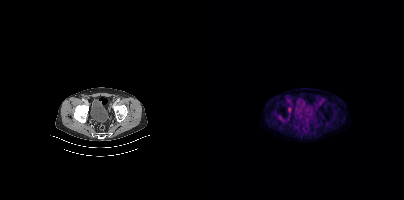
Negative for PSMA-avid disease on this slice. Paired axial CT (left) and PSMA PET (right), 18F tracer. PET matrix 200×200, 4.1 mm in-plane voxel size.